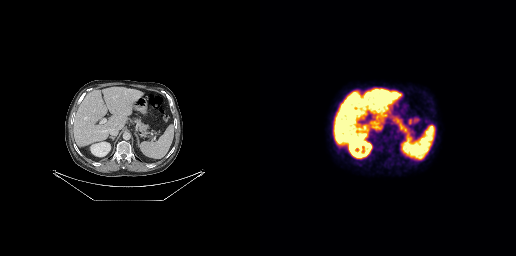
{"modality":"PSMA PET/CT","view":"axial","tracer":"[18F]PSMA-1007","image_size":[516,256],"boxes_on":"pet_panel","coord_format":"x0,y0,x1,y1","psma_avid_lesions":false}